Paired axial CT (left) and PSMA PET (right), 68Ga-PSMA tracer. Slice 147 of 409. PET matrix 200×200, 4.1 mm in-plane voxel size.
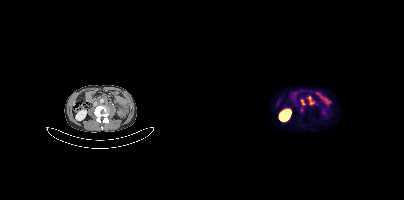
Coordinates are pixels of the whole 404×200 image, on the PET (right) panel. PSMA-avid tumor lesion bounding boxes:
| # | x0 | y0 | x1 | y1 |
|---|---|---|---|---|
| 1 | 308 | 97 | 314 | 104 |
| 2 | 301 | 99 | 304 | 104 |
Small PSMA-avid focus (2 to 4 PET voxels across) near (center x, center y): (301, 110).